Left: CT. Right: PSMA PET, same axial level, 18F-PSMA tracer. Acquired on Siemens Biograph mCT Flow 20. Slice 245 of 435.
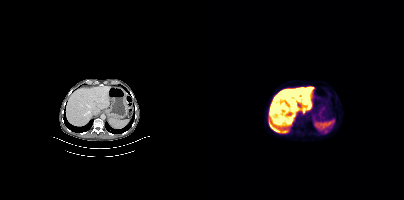
No PSMA-avid tumor lesions on this slice.